Technique: Left: CT. Right: PSMA PET, same axial level, 18F-PSMA tracer. acquired on GE Discovery 690. slice position z = -282 mm.
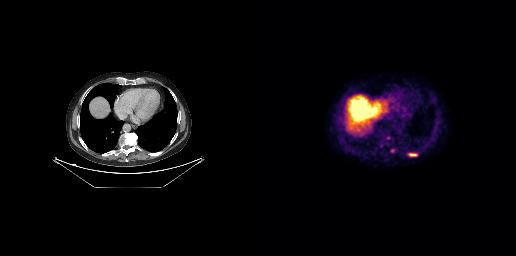
Findings: Coordinates are pixels of the whole 516×256 image, on the PET (right) panel. PSMA-avid tumor lesion bounding boxes (x0,y0,x1,y1): [408,153,417,156], [390,148,393,152]. Small PSMA-avid focus (2 to 4 PET voxels across) near (center x, center y): (386, 137).